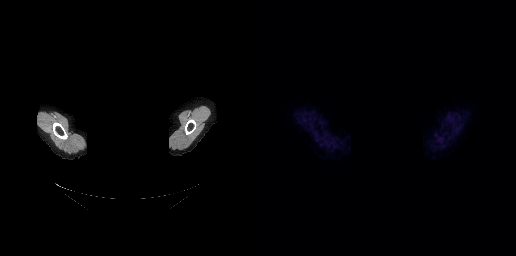
{"modality":"PSMA PET/CT","view":"axial","tracer":"18F-PSMA","image_size":[516,256],"boxes_on":"pet_panel","coord_format":"x0,y0,x1,y1","psma_avid_lesions":false,"de-identification":"head region blanked (face removed)"}